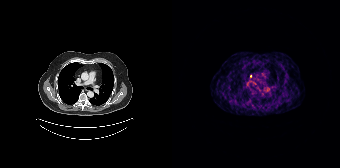
Left: CT. Right: PSMA PET, same axial level, 68Ga tracer. PET matrix 168×168, 4.1 mm in-plane voxel size. Only PSMA-avid lesion pieces thinner than 2 PET voxels on this slice (not listed).